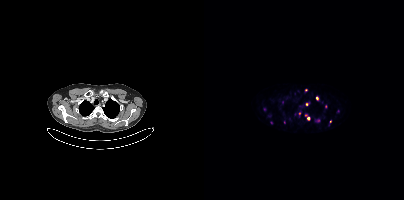
Coordinates are pixels of the whole 404×200 image, on the PET (right) panel. (showing 7 of 12 foci) PSMA-avid tumor lesion bounding box (x0,y0,x1,y1): [305,114,309,119]. Small PSMA-avid foci (2 to 4 PET voxels across) near (center x, center y): (317, 98); (306, 104); (325, 106); (330, 121); (264, 108); (318, 120).